Left: CT. Right: PSMA PET, same axial level, 68Ga tracer.
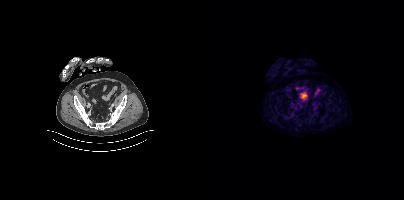
No PSMA-avid tumor lesions on this slice.